modality: PSMA PET/CT | tracer: 68Ga | view: axial | deidentification: face masked with black rectangle
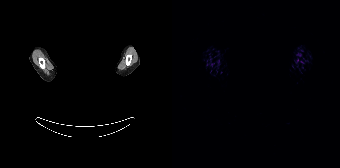
No tumor lesions annotated on this slice.